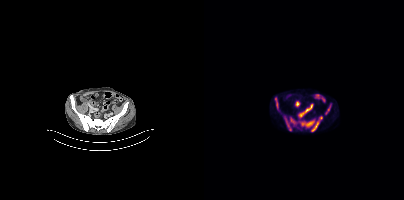
- Two-panel axial: CT | PSMA PET, 18F-PSMA tracer
- PET matrix 200×200, 4.1 mm in-plane voxel size
Findings: Coordinates are pixels of the whole 404×200 image, on the PET (right) panel. PSMA-avid tumor lesion bounding boxes (x0, y0)-(x1, y1): (300, 116)-(322, 130) / (284, 116)-(295, 130) / (275, 97)-(278, 109) / (325, 105)-(330, 114).